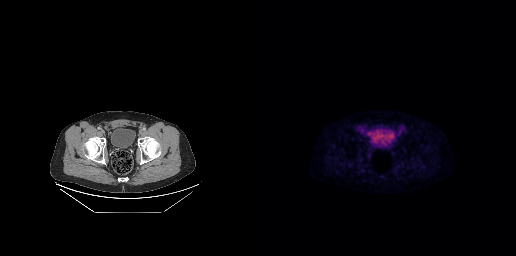
modality: PSMA PET/CT | tracer: [18F]PSMA-1007 | view: axial | PET matrix: 256×256
Coordinates are pixels of the whole 516×256 image, on the PET (right) panel. PSMA-avid tumor lesion bounding box (x0, y0)-(x1, y1): (367, 131)-(370, 135).